modality: PSMA PET/CT | tracer: 18F-PSMA | view: axial | PET matrix: 200×200
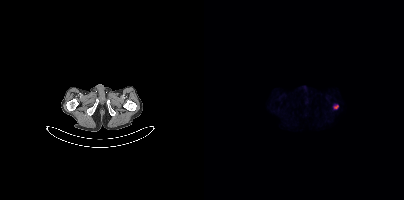
Coordinates are pixels of the whole 404×200 image, on the PET (right) panel. PSMA-avid tumor lesion bounding box (x0,y0,x1,y1): [334,105,338,108].